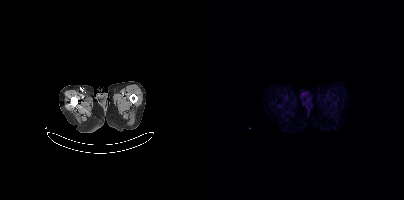
Technique: Paired axial CT (left) and PSMA PET (right), [18F]PSMA-1007 tracer. slice position z = -1634 mm. PET matrix 200×200, 4.1 mm in-plane voxel size.
Findings: No tumor lesions annotated on this slice.